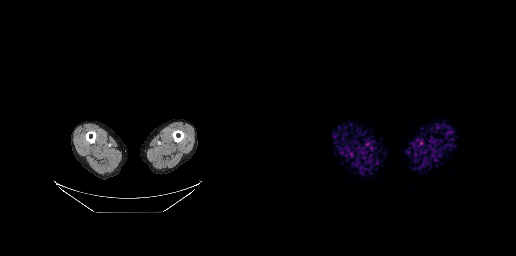
This slice has no annotated PSMA-avid lesion.